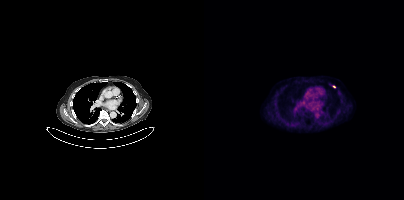
Findings: Coordinates are pixels of the whole 404×200 image, on the PET (right) panel. Small PSMA-avid focus (2 to 4 PET voxels across) near (center x, center y): (333, 86).
Technique: Paired axial CT (left) and PSMA PET (right), 18F-PSMA tracer. acquired on Siemens Biograph mCT Flow 20. PET matrix 200×200, 4.1 mm in-plane voxel size.